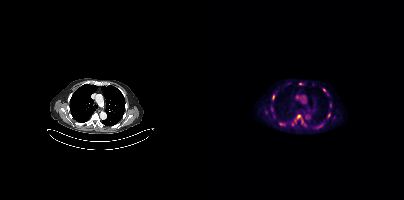
{"image_size":[404,200],"boxes_on":"pet_panel","coord_format":"x0,y0,x1,y1","partial":true,"lesion_bboxes":[[279,123,285,125],[272,95,274,99],[271,107,273,111],[328,113,330,117]],"small_foci_centers":[[298,116],[324,90]],"modality":"PSMA PET/CT","view":"axial","tracer":"18F"}